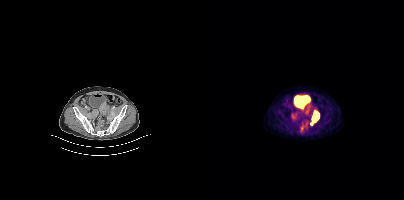
{"modality":"PSMA PET/CT","view":"axial","tracer":"18F-PSMA","image_size":[404,200],"boxes_on":"pet_panel","coord_format":"x0,y0,x1,y1","lesion_bboxes":[[311,111,319,124],[304,109,310,115],[291,113,296,120],[301,126,303,130]]}